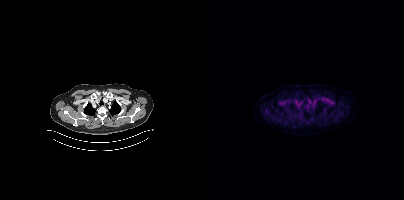
modality: PSMA PET/CT | tracer: [18F]PSMA-1007 | view: axial | PET matrix: 200×200
This slice has no annotated PSMA-avid lesion.